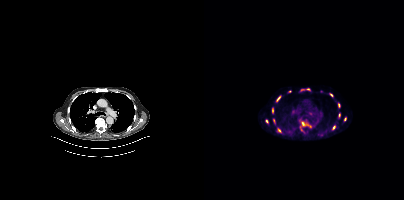
- Paired axial CT (left) and PSMA PET (right), 18F-PSMA tracer
- acquired on Siemens Biograph mCT Flow 20
- PET matrix 200×200, 4.1 mm in-plane voxel size
Findings: Coordinates are pixels of the whole 404×200 image, on the PET (right) panel. (showing 12 of 15 foci) PSMA-avid tumor lesion bounding boxes (x0, y0)-(x1, y1): (301, 121)-(311, 127) | (300, 88)-(310, 91) | (276, 96)-(280, 101) | (338, 103)-(340, 107) | (278, 128)-(281, 132) | (272, 108)-(273, 112). Small PSMA-avid foci (2 to 4 PET voxels across) near (center x, center y): (339, 114) | (331, 94) | (289, 91) | (267, 121) | (273, 120) | (333, 127).